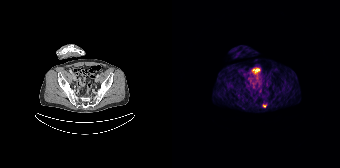
Left: CT. Right: PSMA PET, same axial level, 68Ga tracer. Slice 55 of 195. PET matrix 168×168, 4.1 mm in-plane voxel size. Coordinates are pixels of the whole 340×168 image, on the PET (right) panel. Small PSMA-avid focus (2 to 4 PET voxels across) near (center x, center y): (264, 106).